Two-panel axial: CT | PSMA PET, [68Ga]Ga-PSMA-11 tracer. Slice position z = -1116 mm. PET matrix 200×200, 4.1 mm in-plane voxel size.
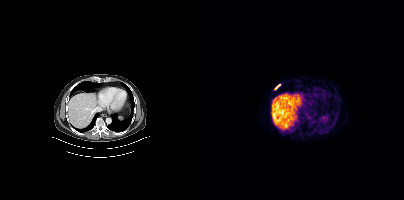
Coordinates are pixels of the whole 404×200 image, on the PET (right) panel. PSMA-avid tumor lesion bounding boxes:
| # | x0 | y0 | x1 | y1 |
|---|---|---|---|---|
| 1 | 275 | 84 | 280 | 89 |